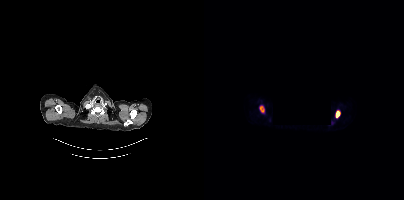
deidentification: rectangle blanked before release | modality: PSMA PET/CT | tracer: 18F-PSMA | view: axial | PET matrix: 200×200
Coordinates are pixels of the whole 404×200 image, on the PET (right) panel. PSMA-avid tumor lesion bounding boxes (x0,y0,x1,y1): [336,110,340,117]; [260,107,263,111].